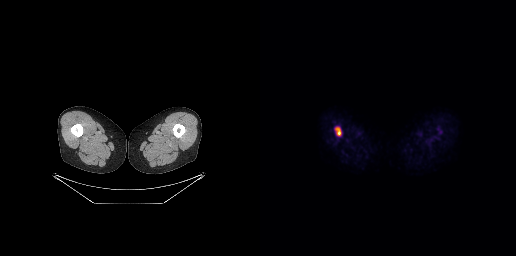
Findings: Coordinates are pixels of the whole 516×256 image, on the PET (right) panel. PSMA-avid tumor lesion bounding box (x0, y0)-(x1, y1): (335, 127)-(340, 135).
- Left: CT. Right: PSMA PET, same axial level, [18F]PSMA-1007 tracer
- acquired on GE Discovery 690
- slice 21 of 299